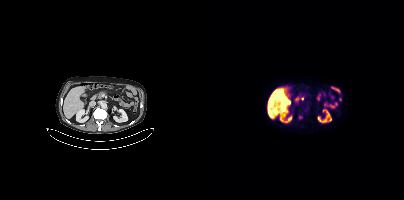
- Paired axial CT (left) and PSMA PET (right), [18F]PSMA-1007 tracer
- slice position z = 28 mm
Findings: Coordinates are pixels of the whole 404×200 image, on the PET (right) panel. Small PSMA-avid focus (2 to 4 PET voxels across) near (center x, center y): (300, 117).